The face region was removed for patient privacy by blanking a rectangle over the head.
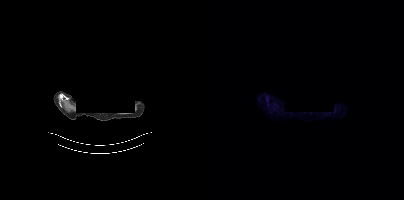
No PSMA-avid tumor lesions on this slice.